Two-panel axial: CT | PSMA PET, 18F tracer. Slice position z = -974 mm.
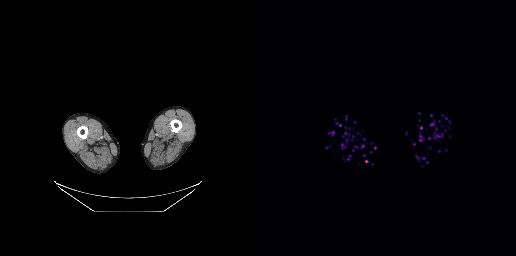
Negative for PSMA-avid disease on this slice.